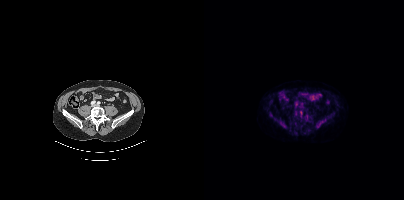
No tumor lesions annotated on this slice.